Two-panel axial: CT | PSMA PET, [18F]PSMA-1007 tracer. Slice position z = -1586 mm. PET matrix 200×200, 4.1 mm in-plane voxel size.
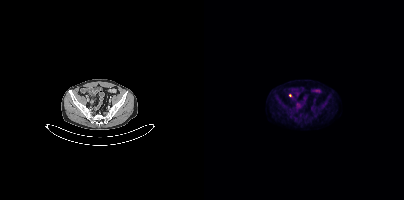
Coordinates are pixels of the whole 404×200 image, on the PET (right) panel. Small PSMA-avid focus (2 to 4 PET voxels across) near (center x, center y): (289, 95).